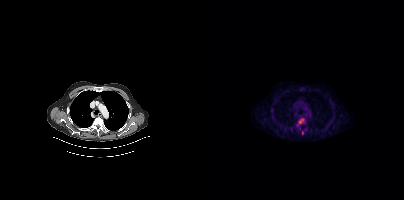
Coordinates are pixels of the whole 404×200 image, on the PET (right) panel. (showing 1 of 2 foci) PSMA-avid tumor lesion bounding box (x0, y0)-(x1, y1): (298, 118)-(304, 123). Paired axial CT (left) and PSMA PET (right), 18F tracer. Acquired on Siemens Biograph mCT Flow 20.